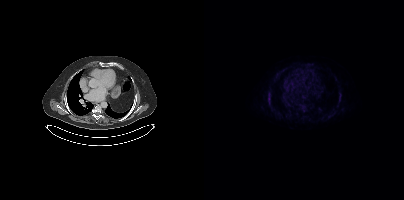
Paired axial CT (left) and PSMA PET (right), [18F]PSMA-1007 tracer. Only PSMA-avid lesion pieces thinner than 2 PET voxels on this slice (not listed).